- Left: CT. Right: PSMA PET, same axial level, 18F-PSMA tracer
- PET matrix 200×200, 4.1 mm in-plane voxel size
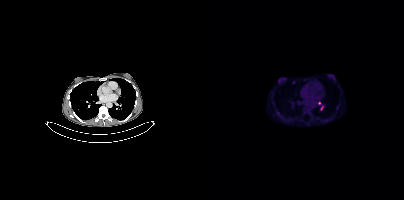
Findings: Coordinates are pixels of the whole 404×200 image, on the PET (right) panel. (showing 4 of 6 foci) PSMA-avid tumor lesion bounding box (x0, y0)-(x1, y1): (277, 111)-(279, 115). Small PSMA-avid foci (2 to 4 PET voxels across) near (center x, center y): (319, 103) / (293, 82) / (337, 108).